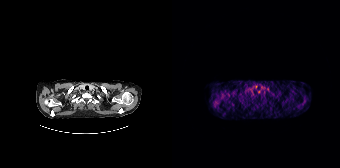
modality: PSMA PET/CT | tracer: [68Ga]Ga-PSMA-11 | view: axial
Only PSMA-avid lesion pieces thinner than 2 PET voxels on this slice (not listed).